Paired axial CT (left) and PSMA PET (right), 18F tracer. Slice 76 of 415.
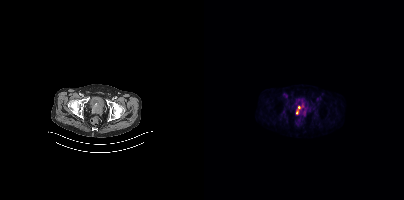
Coordinates are pixels of the whole 404×200 image, on the PET (right) panel. PSMA-avid tumor lesion bounding box (x1, y1, x2, y2): x1=296 y1=106 x2=300 y2=114.